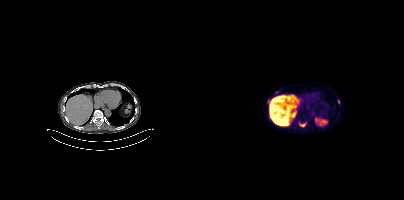
modality: PSMA PET/CT | tracer: 18F-PSMA | view: axial
Coordinates are pixels of the whole 404×200 image, on the PET (right) panel. (showing 4 of 5 foci) PSMA-avid tumor lesion bounding box (x0,y0,x1,y1): [299,122,305,126]. Small PSMA-avid foci (2 to 4 PET voxels across) near (center x, center y): (276, 92); (338, 101); (268, 101).